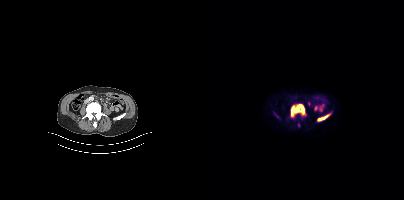
{"modality":"PSMA PET/CT","view":"axial","tracer":"[18F]PSMA-1007","image_size":[404,200],"boxes_on":"pet_panel","coord_format":"x0,y0,x1,y1","lesion_bboxes":[[290,104,305,117],[318,115,328,121]]}